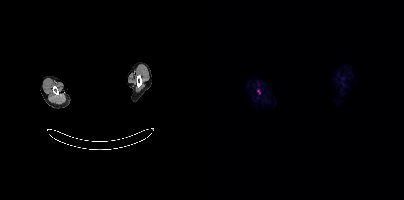
Findings: Coordinates are pixels of the whole 404×200 image, on the PET (right) panel. (showing 1 of 2 foci) Small PSMA-avid focus (2 to 4 PET voxels across) near (center x, center y): (258, 90).
- Two-panel axial: CT | PSMA PET, [18F]PSMA-1007 tracer
- acquired on Siemens Biograph mCT Flow 20
- slice 367 of 387
- PET matrix 200×200, 4.1 mm in-plane voxel size
- a rectangular block over the head has been blanked out for de-identification